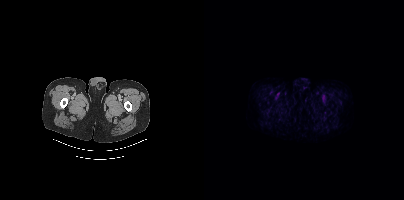
{"modality":"PSMA PET/CT","view":"axial","tracer":"[18F]PSMA-1007","image_size":[404,200],"boxes_on":"pet_panel","coord_format":"x0,y0,x1,y1","psma_avid_lesions":false}